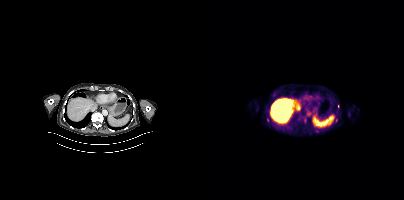
{"modality":"PSMA PET/CT","view":"axial","tracer":"[18F]PSMA-1007","image_size":[404,200],"boxes_on":"pet_panel","coord_format":"x0,y0,x1,y1","lesion_bboxes":[],"small_foci_centers":[[338,106],[317,130]]}